Technique: Left: CT. Right: PSMA PET, same axial level, [68Ga]Ga-PSMA-11 tracer. acquired on GE Discovery 690.
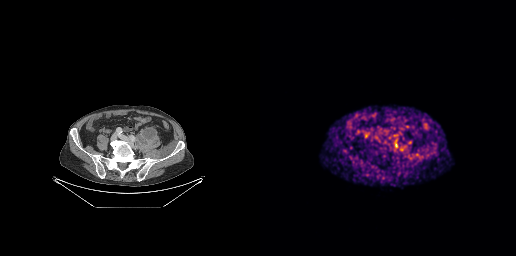
Findings: No tumor lesions annotated on this slice.